- Left: CT. Right: PSMA PET, same axial level, 18F tracer
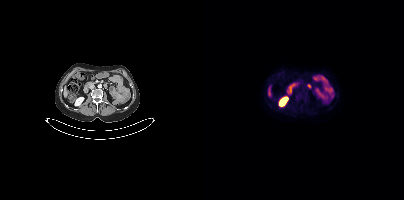
Findings: No PSMA-avid tumor lesions on this slice.